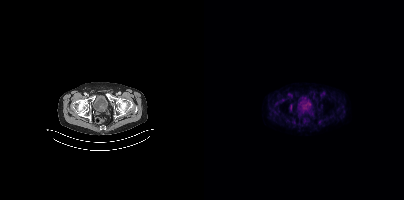
Coordinates are pixels of the whole 404×200 image, on the PET (right) panel. PSMA-avid tumor lesion bounding box (x1, y1, x2, y2): x1=290 y1=104 x2=292 y2=109.
modality: PSMA PET/CT | tracer: 18F | view: axial